Technique: Paired axial CT (left) and PSMA PET (right), [18F]PSMA-1007 tracer. acquired on Siemens Biograph mCT Flow 20. PET matrix 200×200, 4.1 mm in-plane voxel size.
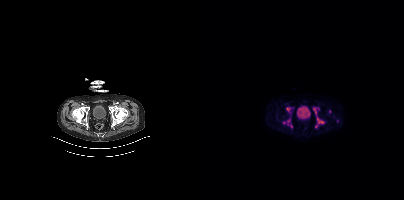
Findings: Coordinates are pixels of the whole 404×200 image, on the PET (right) panel. (showing 5 of 6 foci) PSMA-avid tumor lesion bounding boxes (x0,y0,x1,y1): [313,107,324,123] [283,118,292,127] [286,107,293,113]. Small PSMA-avid foci (2 to 4 PET voxels across) near (center x, center y): (330, 111) (316, 126).